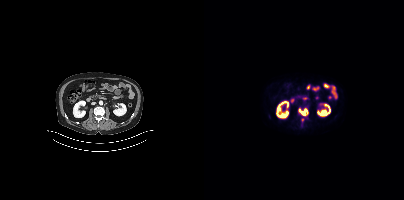
{"modality":"PSMA PET/CT","view":"axial","tracer":"18F","image_size":[404,200],"boxes_on":"pet_panel","coord_format":"x0,y0,x1,y1","lesion_bboxes":[[298,108,308,115]],"small_foci_centers":[[302,119]]}